modality: PSMA PET/CT | tracer: [18F]PSMA-1007 | view: axial
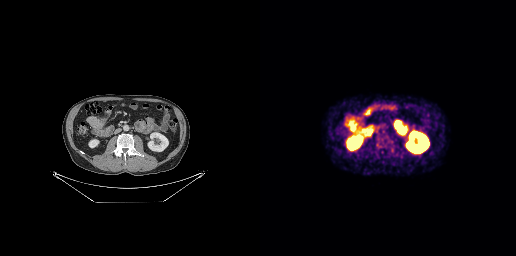
Coordinates are pixels of the whole 516×256 image, on the PET (right) panel. PSMA-avid tumor lesion bounding boxes (x1, y1, x2, y2): x1=375 y1=136 x2=387 y2=148; x1=389 y1=148 x2=394 y2=153.